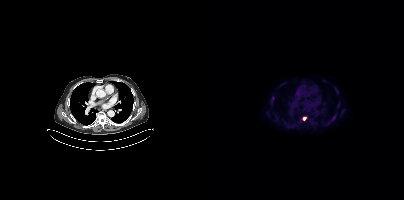
Paired axial CT (left) and PSMA PET (right), 18F-PSMA tracer. Acquired on Siemens Biograph mCT Flow 20. PET matrix 200×200, 4.1 mm in-plane voxel size. Coordinates are pixels of the whole 404×200 image, on the PET (right) panel. (showing 4 of 5 foci) PSMA-avid tumor lesion bounding box (x1, y1, x2, y2): x1=333 y1=115 x2=335 y2=119. Small PSMA-avid foci (2 to 4 PET voxels across) near (center x, center y): (335, 88); (272, 97); (305, 117).